- Two-panel axial: CT | PSMA PET, 18F-PSMA tracer
- slice position z = -718 mm
- PET matrix 200×200, 4.1 mm in-plane voxel size
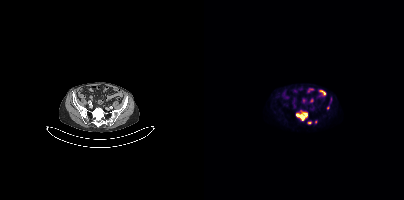
Findings: Coordinates are pixels of the whole 404×200 image, on the PET (right) panel. (showing 3 of 4 foci) PSMA-avid tumor lesion bounding box (x1, y1, x2, y2): x1=296 y1=112 x2=307 y2=121. Small PSMA-avid foci (2 to 4 PET voxels across) near (center x, center y): (309, 122) | (327, 107).